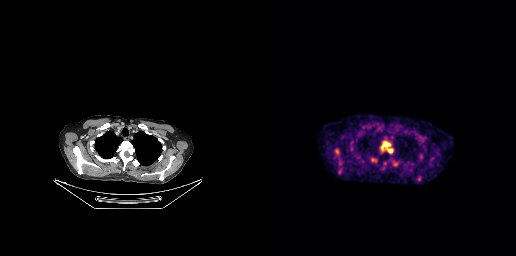
Left: CT. Right: PSMA PET, same axial level, 18F tracer. Slice 216 of 263.
Coordinates are pixels of the whole 516×256 image, on the PET (right) panel. PSMA-avid tumor lesion bounding boxes:
| # | x0 | y0 | x1 | y1 |
|---|---|---|---|---|
| 1 | 381 | 141 | 392 | 152 |
| 2 | 335 | 149 | 339 | 154 |